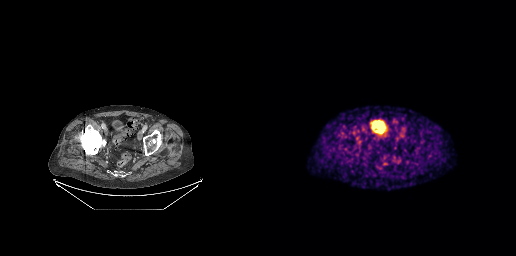
No tumor lesions annotated on this slice. Two-panel axial: CT | PSMA PET, 18F tracer. Acquired on GE Discovery 690. PET matrix 256×256, 2.7 mm in-plane voxel size.